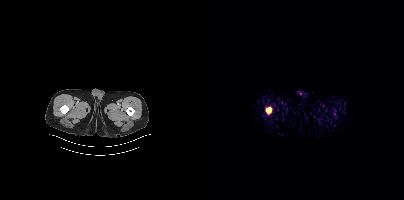
Coordinates are pixels of the whole 404×200 image, on the PET (right) panel. PSMA-avid tumor lesion bounding box (x0, y0)-(x1, y1): (266, 107)-(271, 113).